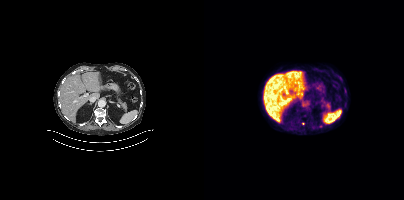
Only PSMA-avid lesion pieces thinner than 2 PET voxels on this slice (not listed).
modality: PSMA PET/CT | tracer: 18F | view: axial